Paired axial CT (left) and PSMA PET (right), 18F-PSMA tracer. Acquired on Siemens Biograph mCT Flow 20. Slice 227 of 425. PET matrix 200×200, 4.1 mm in-plane voxel size.
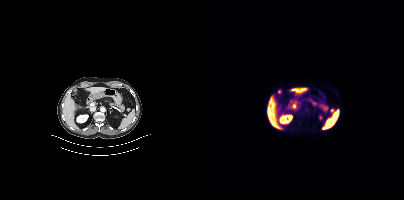
Coordinates are pixels of the whole 404×200 image, on the PET (right) panel. Small PSMA-avid focus (2 to 4 PET voxels across) near (center x, center y): (332, 110).